The face region was removed for patient privacy by blanking a rectangle over the head.
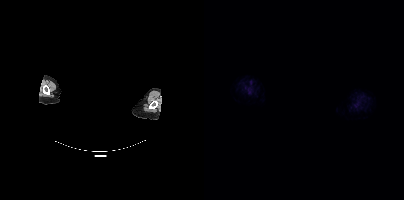
No PSMA-avid tumor lesions on this slice.